modality: PSMA PET/CT | tracer: [18F]PSMA-1007 | view: axial | PET matrix: 200×200
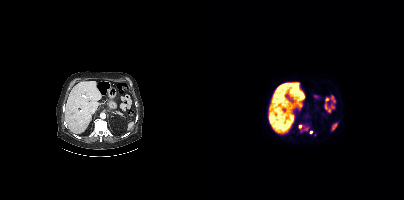
Coordinates are pixels of the whole 404×200 image, on the PET (right) panel. PSMA-avid tumor lesion bounding box (x0,y0,x1,y1): [299,124,308,132]. Small PSMA-avid focus (2 to 4 PET voxels across) near (center x, center y): (310, 132).